- Paired axial CT (left) and PSMA PET (right), 18F-PSMA tracer
- slice 194 of 411
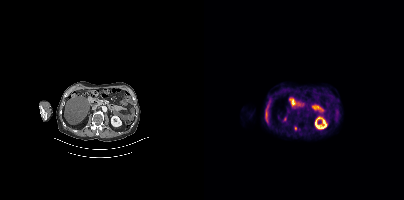
Findings: Coordinates are pixels of the whole 404×200 image, on the PET (right) panel. Small PSMA-avid focus (2 to 4 PET voxels across) near (center x, center y): (295, 128).